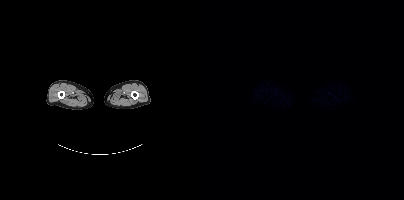
Findings: No PSMA-avid tumor lesions on this slice.
- Paired axial CT (left) and PSMA PET (right), [18F]PSMA-1007 tracer
- acquired on Siemens Biograph mCT Flow 20
- PET matrix 200×200, 4.1 mm in-plane voxel size